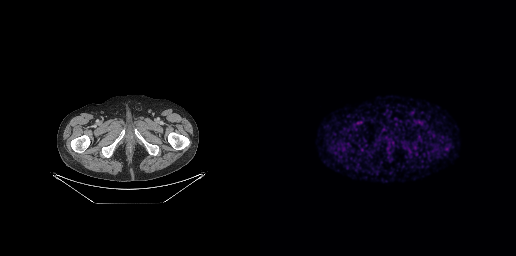
No PSMA-avid tumor lesions on this slice.